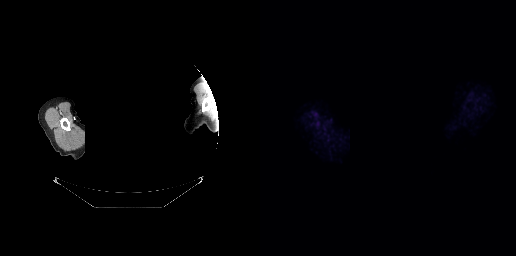
Left: CT. Right: PSMA PET, same axial level, [68Ga]Ga-PSMA-11 tracer. Acquired on GE Discovery 690. Slice 244 of 263. PET matrix 256×256, 2.7 mm in-plane voxel size. Facial anatomy redacted by setting a rectangular region of the head to black. Negative for PSMA-avid disease on this slice.